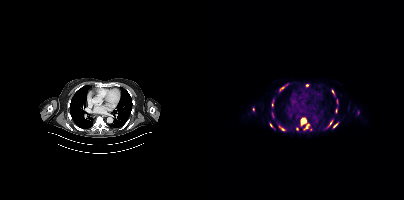
Findings: Coordinates are pixels of the whole 404×200 image, on the PET (right) panel. (showing 14 of 17 foci) PSMA-avid tumor lesion bounding boxes (x0, y0)-(x1, y1): (300, 118)-(306, 125); (304, 124)-(309, 129); (333, 122)-(338, 127); (279, 126)-(285, 130); (329, 120)-(332, 125); (280, 86)-(284, 90); (272, 113)-(274, 117); (332, 90)-(334, 94); (270, 123)-(272, 127). Small PSMA-avid foci (2 to 4 PET voxels across) near (center x, center y): (297, 128); (336, 110); (307, 85); (272, 105); (253, 109).
- Two-panel axial: CT | PSMA PET, 18F-PSMA tracer
- slice position z = -1040 mm